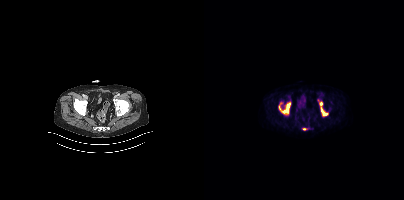
{"image_size":[404,200],"boxes_on":"pet_panel","coord_format":"x0,y0,x1,y1","partial":true,"lesion_bboxes":[[279,102,290,113],[321,108,327,115],[319,102,322,106]],"modality":"PSMA PET/CT","view":"axial","tracer":"18F"}